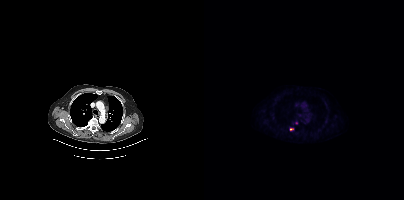
{"modality":"PSMA PET/CT","view":"axial","tracer":"[18F]PSMA-1007","image_size":[404,200],"boxes_on":"pet_panel","coord_format":"x0,y0,x1,y1","lesion_bboxes":[],"small_foci_centers":[[291,129],[296,122]]}